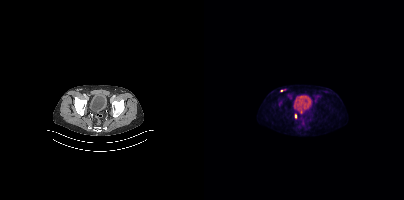
- Paired axial CT (left) and PSMA PET (right), 18F-PSMA tracer
- slice 93 of 429
Findings: Coordinates are pixels of the whole 404×200 image, on the PET (right) panel. PSMA-avid tumor lesion bounding box (x0,y0,x1,y1): [281,89,285,91]. Small PSMA-avid foci (2 to 4 PET voxels across) near (center x, center y): (295, 115) (301, 112).